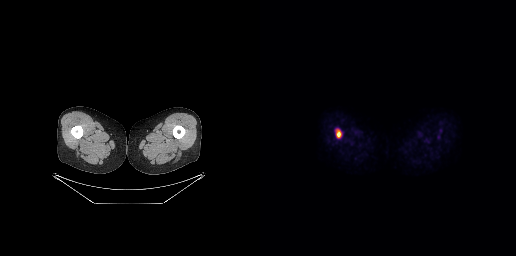
Coordinates are pixels of the whole 516×256 image, on the PET (right) panel. PSMA-avid tumor lesion bounding box (x0,y0,x1,y1): [336,129,341,137]. Left: CT. Right: PSMA PET, same axial level, 18F tracer.